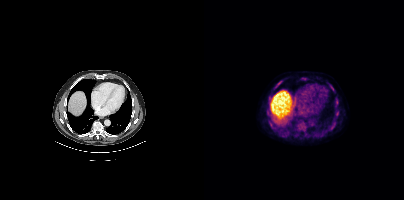
Two-panel axial: CT | PSMA PET, 18F-PSMA tracer. Slice position z = -1071 mm. Coordinates are pixels of the whole 404×200 image, on the PET (right) panel. PSMA-avid tumor lesion bounding boxes (x0, y0)-(x1, y1): (276, 82)-(280, 86); (330, 85)-(333, 90). Small PSMA-avid foci (2 to 4 PET voxels across) near (center x, center y): (336, 98); (337, 111).